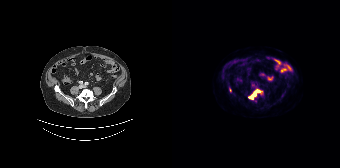
Coordinates are pixels of the whole 340×168 image, on the PET (right) panel. PSMA-avid tumor lesion bounding box (x0,y0,x1,y1): [249,89,260,98]. Small PSMA-avid focus (2 to 4 PET voxels across) near (center x, center y): (230, 89).